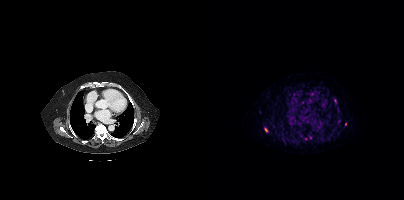
Coordinates are pixels of the whole 404×200 image, on the PET (right) panel. (showing 2 of 3 foci) Small PSMA-avid foci (2 to 4 PET voxels across) near (center x, center y): (266, 129); (345, 123).